modality: PSMA PET/CT | tracer: [18F]PSMA-1007 | view: axial
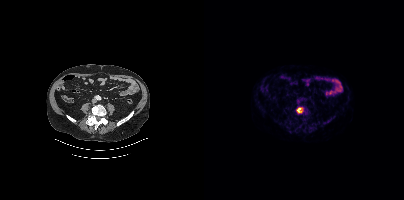
Coordinates are pixels of the whole 404×200 image, on the PET (right) panel. PSMA-avid tumor lesion bounding box (x0, y0)-(x1, y1): (296, 107)-(303, 113).